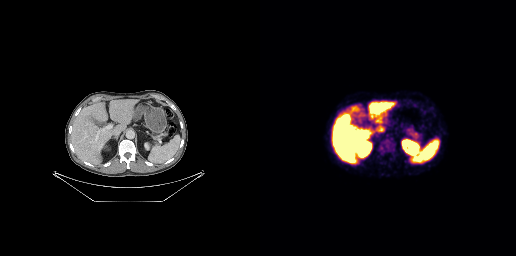
No tumor lesions annotated on this slice.